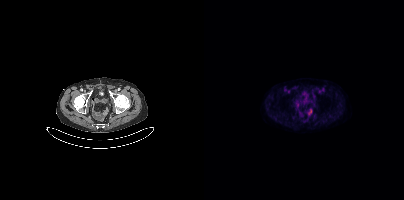
Negative for PSMA-avid disease on this slice.